modality: PSMA PET/CT | tracer: 18F | view: axial
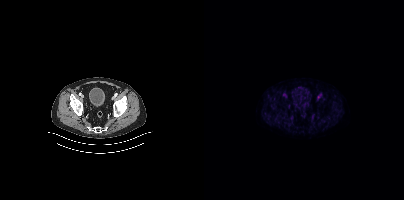
No PSMA-avid tumor lesions on this slice.